modality: PSMA PET/CT | tracer: [68Ga]Ga-PSMA-11 | view: axial | PET matrix: 200×200
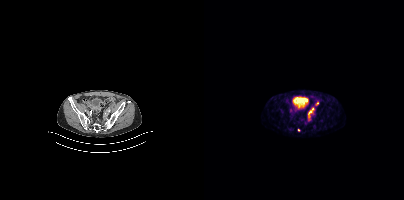
Coordinates are pixels of the whole 404×200 image, on the PET (right) panel. (showing 2 of 3 foci) PSMA-avid tumor lesion bounding box (x1, y1, x2, y2): x1=308 y1=108 x2=313 y2=117. Small PSMA-avid focus (2 to 4 PET voxels across) near (center x, center y): (317, 103).